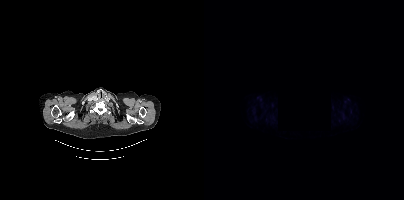
This slice has no annotated PSMA-avid lesion. Paired axial CT (left) and PSMA PET (right), 18F tracer. Slice position z = -390 mm. PET matrix 200×200, 4.1 mm in-plane voxel size. A rectangular privacy mask was applied before release.